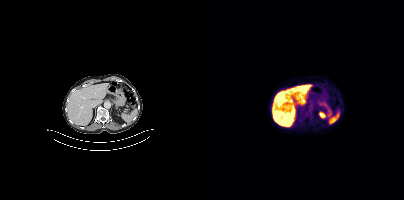
Technique: Left: CT. Right: PSMA PET, same axial level, 18F-PSMA tracer. slice position z = -641 mm.
Findings: No tumor lesions annotated on this slice.